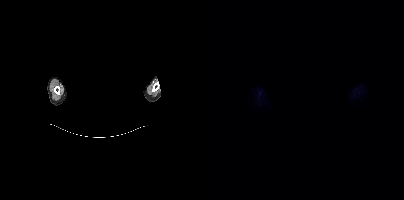
Findings: No tumor lesions annotated on this slice.
- a rectangular block over the head has been blanked out for de-identification
- Two-panel axial: CT | PSMA PET, 18F tracer